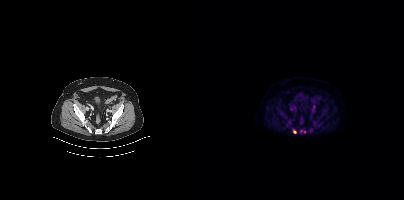
Two-panel axial: CT | PSMA PET, 18F-PSMA tracer. Slice 83 of 381. PET matrix 200×200, 4.1 mm in-plane voxel size. Coordinates are pixels of the whole 404×200 image, on the PET (right) panel. (showing 2 of 3 foci) Small PSMA-avid foci (2 to 4 PET voxels across) near (center x, center y): (294, 131) / (304, 131).